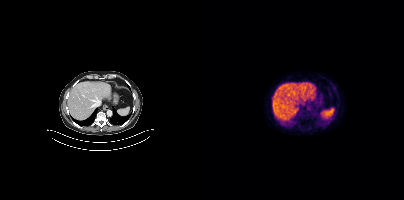
{"modality":"PSMA PET/CT","view":"axial","tracer":"68Ga","image_size":[404,200],"boxes_on":"pet_panel","coord_format":"x0,y0,x1,y1","psma_avid_lesions":false}